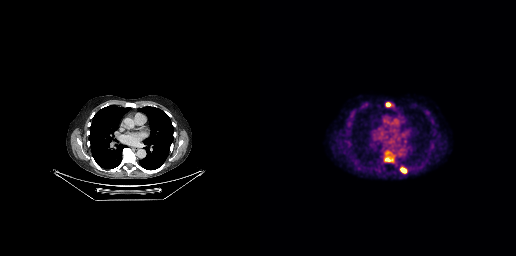
{"image_size":[516,256],"boxes_on":"pet_panel","coord_format":"x0,y0,x1,y1","partial":true,"lesion_bboxes":[[383,150,396,163],[400,167,406,172],[386,103,390,106]],"modality":"PSMA PET/CT","view":"axial","tracer":"[18F]PSMA-1007"}